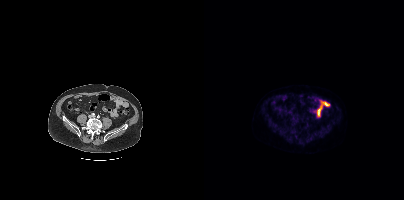
{"modality":"PSMA PET/CT","view":"axial","tracer":"18F-PSMA","image_size":[404,200],"boxes_on":"pet_panel","coord_format":"x0,y0,x1,y1","psma_avid_lesions":false}